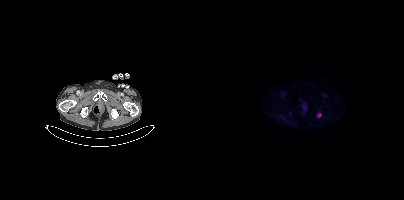
- Two-panel axial: CT | PSMA PET, 18F tracer
- acquired on Siemens Biograph mCT Flow 20
- PET matrix 200×200, 4.1 mm in-plane voxel size
Findings: Coordinates are pixels of the whole 404×200 image, on the PET (right) panel. Small PSMA-avid focus (2 to 4 PET voxels across) near (center x, center y): (319, 115).